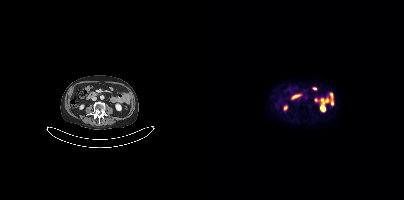
No tumor lesions annotated on this slice.